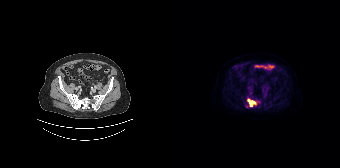
modality: PSMA PET/CT | tracer: 18F | view: axial
Coordinates are pixels of the whole 340×168 image, on the PET (right) panel. PSMA-avid tumor lesion bounding box (x1, y1, x2, y2): x1=247 y1=98 x2=257 y2=106. Small PSMA-avid focus (2 to 4 PET voxels across) near (center x, center y): (246, 106).